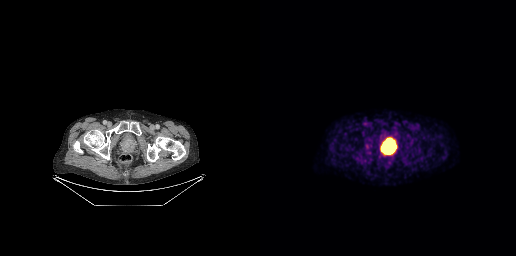
Coordinates are pixels of the whole 516×256 image, on the PET (right) panel. PSMA-avid tumor lesion bounding box (x0, y0)-(x1, y1): (382, 139)-(395, 152).